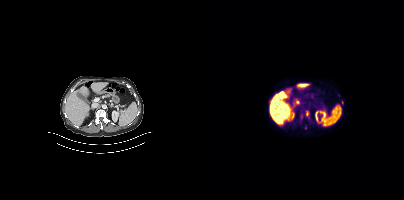
- Paired axial CT (left) and PSMA PET (right), [18F]PSMA-1007 tracer
- acquired on Siemens Biograph mCT Flow 20
- slice 203 of 413
Findings: Coordinates are pixels of the whole 404×200 image, on the PET (right) panel. (showing 3 of 4 foci) PSMA-avid tumor lesion bounding box (x0, y0)-(x1, y1): (306, 111)-(309, 116). Small PSMA-avid foci (2 to 4 PET voxels across) near (center x, center y): (342, 102) | (301, 116).